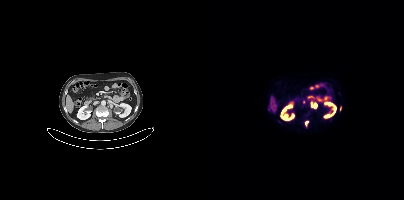
Coordinates are pixels of the whole 404×200 image, on the PET (right) panel. PSMA-avid tumor lesion bounding boxes:
| # | x0 | y0 | x1 | y1 |
|---|---|---|---|---|
| 1 | 311 | 102 | 316 | 108 |
| 2 | 305 | 120 | 308 | 125 |
Small PSMA-avid foci (2 to 4 PET voxels across) near (center x, center y): (303, 102); (340, 108).
Left: CT. Right: PSMA PET, same axial level, 18F-PSMA tracer. Slice position z = 142 mm. PET matrix 200×200, 4.1 mm in-plane voxel size.